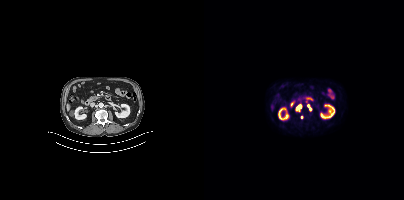
{"modality":"PSMA PET/CT","view":"axial","tracer":"18F","image_size":[404,200],"boxes_on":"pet_panel","coord_format":"x0,y0,x1,y1","partial":true,"lesion_bboxes":[[297,105,301,111]]}